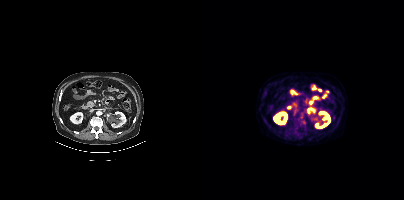
modality: PSMA PET/CT | tracer: 18F-PSMA | view: axial
No tumor lesions annotated on this slice.